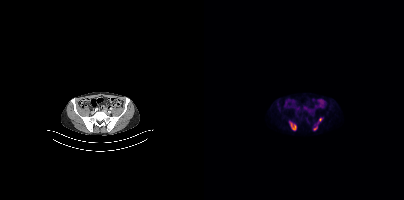
modality: PSMA PET/CT | tracer: 18F | view: axial | PET matrix: 200×200
Coordinates are pixels of the whole 404×200 image, on the PET (right) panel. PSMA-avid tumor lesion bounding box (x0,y0,x1,y1): [289,121,296,130]. Small PSMA-avid foci (2 to 4 PET voxels across) near (center x, center y): (320, 119); (315, 128).